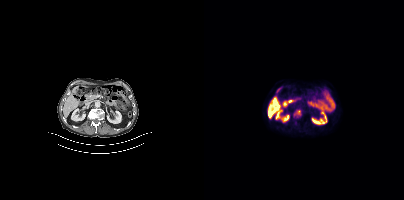
{"image_size":[404,200],"boxes_on":"pet_panel","coord_format":"x0,y0,x1,y1","lesion_bboxes":[[294,110,300,116]],"modality":"PSMA PET/CT","view":"axial","tracer":"[18F]PSMA-1007"}